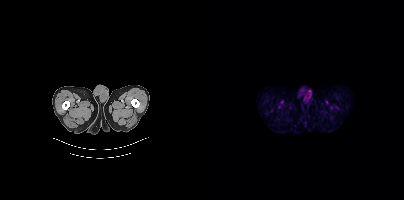
Findings: No tumor lesions annotated on this slice.
- Two-panel axial: CT | PSMA PET, 18F-PSMA tracer
- slice position z = -1545 mm